Paired axial CT (left) and PSMA PET (right), [18F]PSMA-1007 tracer.
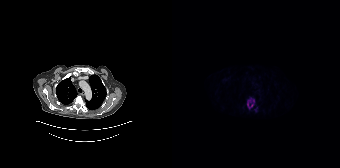
Coordinates are pixels of the whole 340×168 image, on the PET (right) panel. PSMA-avid tumor lesion bounding boxes:
| # | x0 | y0 | x1 | y1 |
|---|---|---|---|---|
| 1 | 247 | 98 | 254 | 109 |